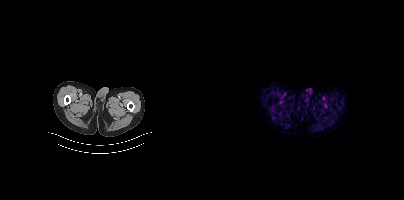
Findings: Negative for PSMA-avid disease on this slice.
Technique: Left: CT. Right: PSMA PET, same axial level, 18F-PSMA tracer. acquired on Siemens Biograph mCT Flow 20. slice 14 of 407.